Two-panel axial: CT | PSMA PET, 18F tracer. Acquired on GE Discovery 690.
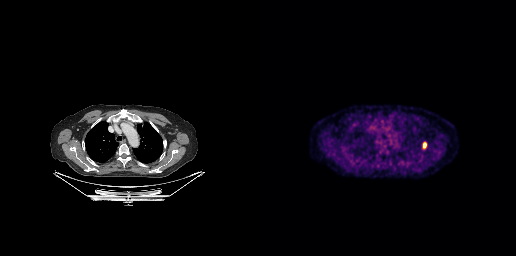
Coordinates are pixels of the whole 516×256 image, on the PET (right) panel. PSMA-avid tumor lesion bounding box (x0,y0,x1,y1): [423,142,426,147].